modality: PSMA PET/CT | tracer: [68Ga]Ga-PSMA-11 | view: axial
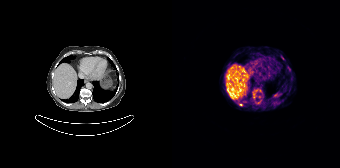
Coordinates are pixels of the whole 340×168 image, on the PET (right) panel. (showing 1 of 2 foci) Small PSMA-avid focus (2 to 4 PET voxels across) near (center x, center y): (240, 104).